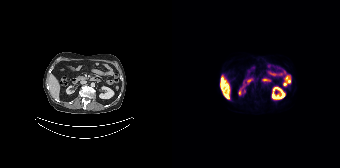
- Two-panel axial: CT | PSMA PET, 18F tracer
- slice position z = -1012 mm
Findings: Coordinates are pixels of the whole 340×168 image, on the PET (right) panel. PSMA-avid tumor lesion bounding box (x0, y0)-(x1, y1): (225, 95)-(229, 98). Small PSMA-avid focus (2 to 4 PET voxels across) near (center x, center y): (222, 82).